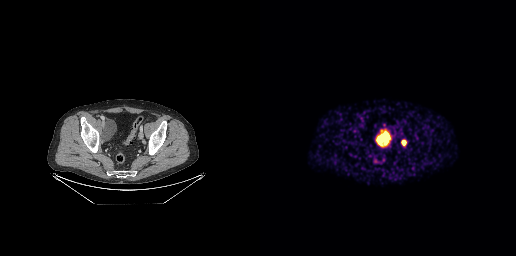
Coordinates are pixels of the whole 516×256 image, on the PET (right) panel. (showing 1 of 2 foci) Small PSMA-avid focus (2 to 4 PET voxels across) near (center x, center y): (403, 142).